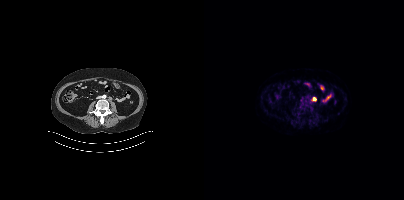
Coordinates are pixels of the whole 404×200 image, on the PET (right) panel. PSMA-avid tumor lesion bounding box (x0,y0,x1,y1): [312,97,316,101].